Head region blanked for anonymization (face removed). Two-panel axial: CT | PSMA PET, [18F]PSMA-1007 tracer. PET matrix 200×200, 4.1 mm in-plane voxel size.
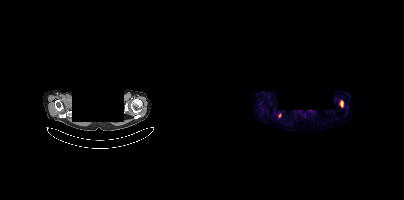
Coordinates are pixels of the whole 404×200 image, on the PET (right) panel. PSMA-avid tumor lesion bounding box (x0,y0,x1,y1): [339,100,343,107]. Small PSMA-avid focus (2 to 4 PET voxels across) near (center x, center y): (279, 115).